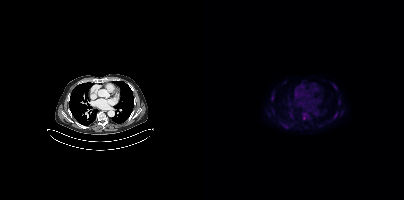
Findings: Coordinates are pixels of the whole 404×200 image, on the PET (right) panel. (showing 4 of 6 foci) PSMA-avid tumor lesion bounding box (x0,y0,x1,y1): [334,85,336,89]. Small PSMA-avid foci (2 to 4 PET voxels across) near (center x, center y): (335, 116); (286, 127); (272, 98).
Technique: Two-panel axial: CT | PSMA PET, 18F-PSMA tracer.